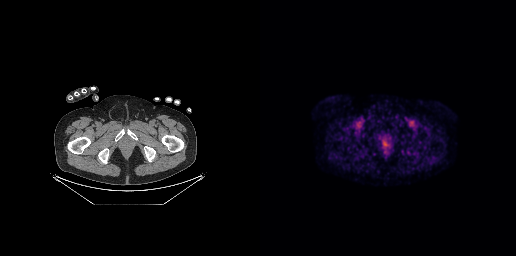
Findings: Coordinates are pixels of the whole 516×256 image, on the PET (right) panel. PSMA-avid tumor lesion bounding box (x0, y0)-(x1, y1): (383, 142)-(387, 146).
- Left: CT. Right: PSMA PET, same axial level, 18F-PSMA tracer
- acquired on GE Discovery 690
- PET matrix 256×256, 2.7 mm in-plane voxel size